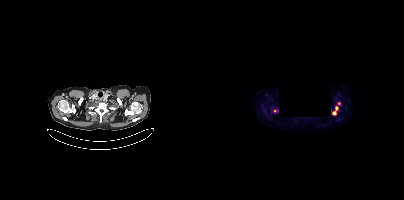
de-identification: rectangle blanked before release | modality: PSMA PET/CT | tracer: 18F-PSMA | view: axial
Coordinates are pixels of the whole 404×200 image, on the PET (right) panel. PSMA-avid tumor lesion bounding box (x0,y0,x1,y1): [333,107,337,114]. Small PSMA-avid foci (2 to 4 PET voxels across) near (center x, center y): (275, 111); (339, 103).